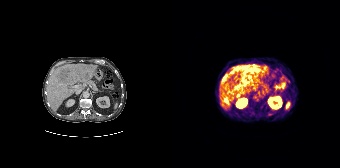
{"image_size":[340,168],"boxes_on":"pet_panel","coord_format":"x0,y0,x1,y1","lesion_bboxes":[[237,64,259,85],[223,97,228,102],[222,76,228,82],[232,86,239,92],[234,92,239,97]],"small_foci_centers":[[235,83],[254,75]],"modality":"PSMA PET/CT","view":"axial","tracer":"68Ga-PSMA"}